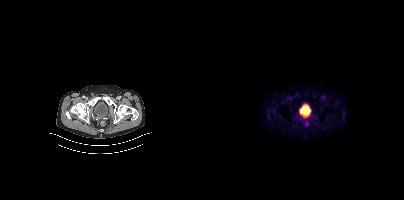
No PSMA-avid tumor lesions on this slice. Two-panel axial: CT | PSMA PET, [68Ga]Ga-PSMA-11 tracer. Acquired on Siemens Biograph mCT Flow 20. Slice 67 of 397. PET matrix 200×200, 4.1 mm in-plane voxel size.